Paired axial CT (left) and PSMA PET (right), 18F-PSMA tracer. Slice 142 of 299. PET matrix 256×256, 2.7 mm in-plane voxel size.
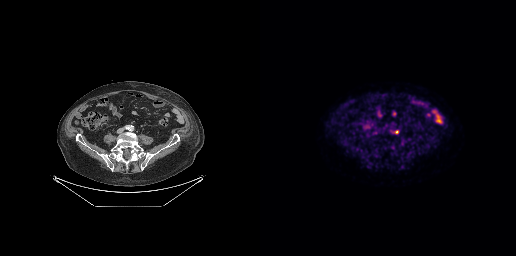
Coordinates are pixels of the whole 516×256 image, on the PET (right) panel. PSMA-avid tumor lesion bounding box (x1, y1, x2, y2): x1=393 y1=130 x2=398 y2=133.